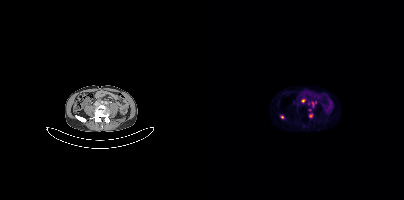
Left: CT. Right: PSMA PET, same axial level, 68Ga-PSMA tracer. PET matrix 200×200, 4.1 mm in-plane voxel size. Coordinates are pixels of the whole 404×200 image, on the PET (right) panel. (showing 4 of 6 foci) PSMA-avid tumor lesion bounding box (x0, y0)-(x1, y1): (312, 102)-(313, 106). Small PSMA-avid foci (2 to 4 PET voxels across) near (center x, center y): (302, 100); (310, 115); (282, 117).